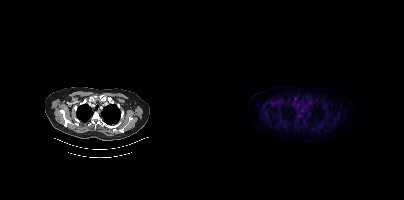
Two-panel axial: CT | PSMA PET, 18F tracer. Slice 292 of 381. PET matrix 200×200, 4.1 mm in-plane voxel size. Only PSMA-avid lesion pieces thinner than 2 PET voxels on this slice (not listed).